modality: PSMA PET/CT | tracer: [18F]PSMA-1007 | view: axial
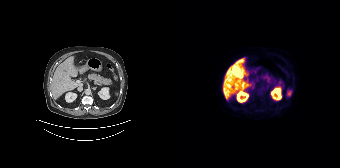
No tumor lesions annotated on this slice.